- Paired axial CT (left) and PSMA PET (right), 18F-PSMA tracer
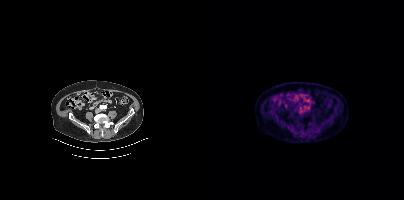
Findings: Coordinates are pixels of the whole 404×200 image, on the PET (right) panel. Small PSMA-avid focus (2 to 4 PET voxels across) near (center x, center y): (300, 107).